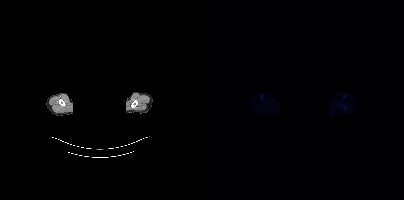
{"modality":"PSMA PET/CT","view":"axial","tracer":"[18F]PSMA-1007","image_size":[404,200],"boxes_on":"pet_panel","coord_format":"x0,y0,x1,y1","de-identification":"face masked with black rectangle","psma_avid_lesions":false}